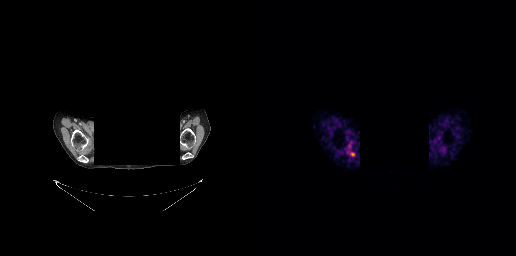
Technique: Left: CT. Right: PSMA PET, same axial level, [68Ga]Ga-PSMA-11 tracer.
Note: De-identified by setting a box covering the face to black before release.
Findings: Coordinates are pixels of the whole 516×256 image, on the PET (right) panel. Small PSMA-avid focus (2 to 4 PET voxels across) near (center x, center y): (352, 153).